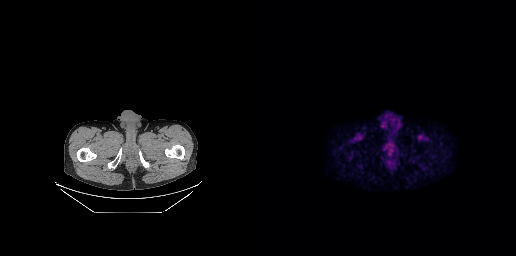
{"image_size":[516,256],"boxes_on":"pet_panel","coord_format":"x0,y0,x1,y1","psma_avid_lesions":false,"modality":"PSMA PET/CT","view":"axial","tracer":"[18F]PSMA-1007"}